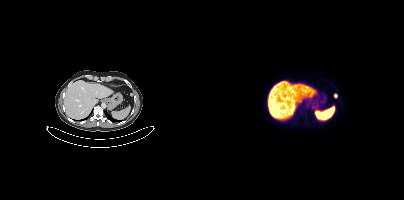
{"modality":"PSMA PET/CT","view":"axial","tracer":"18F","image_size":[404,200],"boxes_on":"pet_panel","coord_format":"x0,y0,x1,y1","partial":true,"lesion_bboxes":[],"small_foci_centers":[[335,95]]}